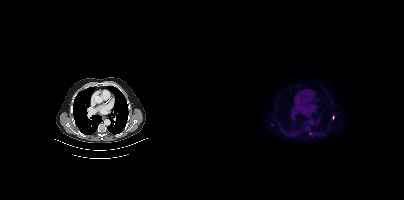
Coordinates are pixels of the whole 404×200 image, on the PET (right) panel. (showing 1 of 2 foci) Small PSMA-avid focus (2 to 4 PET voxels across) near (center x, center y): (333, 117). Two-panel axial: CT | PSMA PET, [18F]PSMA-1007 tracer. Acquired on Siemens Biograph mCT Flow 20. PET matrix 200×200, 4.1 mm in-plane voxel size.